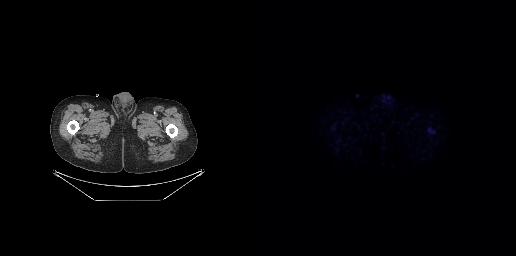
Paired axial CT (left) and PSMA PET (right), [18F]PSMA-1007 tracer. Acquired on GE Discovery 690. No tumor lesions annotated on this slice.